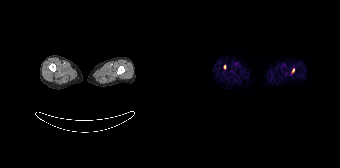
Findings: Coordinates are pixels of the whole 340×168 image, on the PET (right) panel. Small PSMA-avid foci (2 to 4 PET voxels across) near (center x, center y): (224, 66) / (293, 70).
- Paired axial CT (left) and PSMA PET (right), 68Ga tracer
- acquired on Siemens Biograph 64-4R TruePoint
- slice 9 of 165